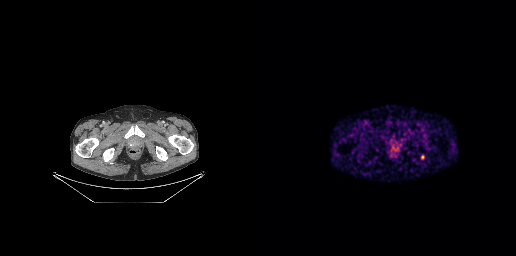
{"modality":"PSMA PET/CT","view":"axial","tracer":"68Ga-PSMA","image_size":[516,256],"boxes_on":"pet_panel","coord_format":"x0,y0,x1,y1","lesion_bboxes":[[421,155,424,159]]}